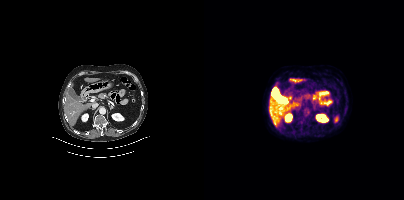
modality: PSMA PET/CT | tracer: [18F]PSMA-1007 | view: axial | PET matrix: 200×200
No PSMA-avid tumor lesions on this slice.